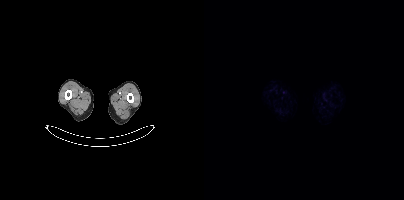
Negative for PSMA-avid disease on this slice. Two-panel axial: CT | PSMA PET, 18F tracer. Slice 9 of 409. PET matrix 200×200, 4.1 mm in-plane voxel size.